Paired axial CT (left) and PSMA PET (right), [18F]PSMA-1007 tracer. Acquired on Siemens Biograph mCT Flow 20. PET matrix 200×200, 4.1 mm in-plane voxel size.
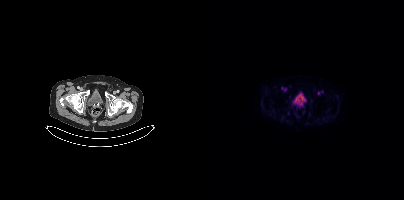
No PSMA-avid tumor lesions on this slice.